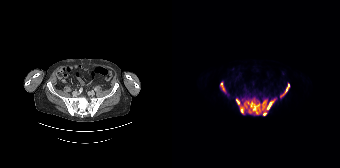
- Paired axial CT (left) and PSMA PET (right), 18F tracer
- PET matrix 168×168, 4.1 mm in-plane voxel size
Findings: Coordinates are pixels of the whole 340×168 image, on the PET (right) panel. PSMA-avid tumor lesion bounding boxes (x1, y1, x2, y2): x1=235 y1=97 x2=276 y2=115 / x1=220 y1=81 x2=226 y2=93 / x1=280 y1=85 x2=289 y2=97.